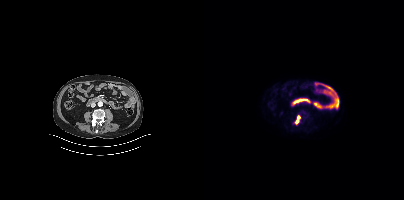
- Left: CT. Right: PSMA PET, same axial level, 18F tracer
- slice 175 of 423
Findings: Coordinates are pixels of the whole 404×200 image, on the PET (right) panel. PSMA-avid tumor lesion bounding box (x1, y1, x2, y2): x1=294 y1=116 x2=300 y2=123.